Two-panel axial: CT | PSMA PET, 68Ga tracer. Slice 301 of 373. PET matrix 200×200, 4.1 mm in-plane voxel size.
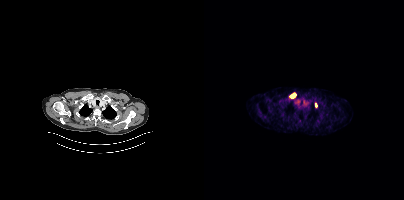
Coordinates are pixels of the whole 404×200 image, on the PET (right) panel. PSMA-avid tumor lesion bounding boxes:
| # | x0 | y0 | x1 | y1 |
|---|---|---|---|---|
| 1 | 291 | 93 | 295 | 97 |
| 2 | 315 | 103 | 316 | 107 |